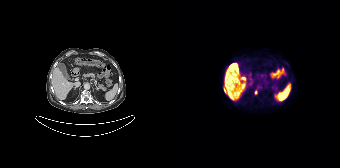
Findings: Coordinates are pixels of the whole 340×168 image, on the PET (right) panel. PSMA-avid tumor lesion bounding box (x0,y0,x1,y1): [224,88,227,92]. Small PSMA-avid focus (2 to 4 PET voxels across) near (center x, center y): (256, 92).
- Two-panel axial: CT | PSMA PET, [18F]PSMA-1007 tracer
- acquired on Siemens Biograph 64-4R TruePoint
- slice position z = -1070 mm